- Paired axial CT (left) and PSMA PET (right), 18F tracer
- PET matrix 200×200, 4.1 mm in-plane voxel size
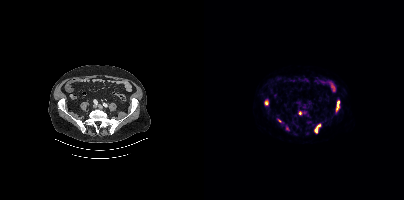
Findings: Coordinates are pixels of the whole 404×200 image, on the PET (right) panel. (showing 5 of 6 foci) PSMA-avid tumor lesion bounding boxes (x0,y0,x1,y1): [314,124,320,133] [336,100,339,111] [265,100,268,104]. Small PSMA-avid foci (2 to 4 PET voxels across) near (center x, center y): (299, 113) (279, 120).